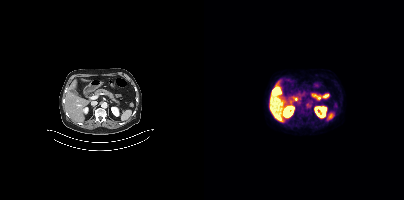
{"modality":"PSMA PET/CT","view":"axial","tracer":"18F","image_size":[404,200],"boxes_on":"pet_panel","coord_format":"x0,y0,x1,y1","psma_avid_lesions":false}